Two-panel axial: CT | PSMA PET, 68Ga tracer. Slice 292 of 407. PET matrix 200×200, 4.1 mm in-plane voxel size.
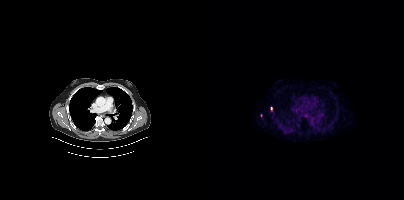
Coordinates are pixels of the whole 404×200 image, on the PET (right) panel. (showing 1 of 2 foci) Small PSMA-avid focus (2 to 4 PET voxels across) near (center x, center y): (271, 108).